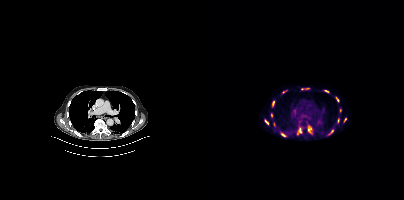
Coordinates are pixels of the whole 404×200 image, on the PET (right) panel. (showing 13 of 15 foci) PSMA-avid tumor lesion bounding boxes (x0, y0)-(x1, y1): (308, 125)-(312, 133) | (297, 127)-(302, 134) | (301, 87)-(309, 90) | (335, 97)-(339, 102) | (272, 100)-(274, 106) | (264, 119)-(268, 124) | (281, 133)-(285, 136) | (324, 90)-(329, 92) | (329, 130)-(333, 134). Small PSMA-avid foci (2 to 4 PET voxels across) near (center x, center y): (338, 119) | (340, 110) | (271, 115) | (345, 119).
modality: PSMA PET/CT | tracer: 18F-PSMA | view: axial